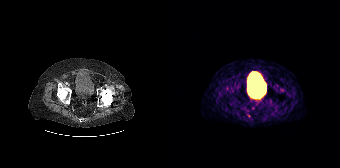
{"modality":"PSMA PET/CT","view":"axial","tracer":"[68Ga]Ga-PSMA-11","image_size":[340,168],"boxes_on":"pet_panel","coord_format":"x0,y0,x1,y1","partial":true,"lesion_bboxes":[]}